Two-panel axial: CT | PSMA PET, 18F-PSMA tracer.
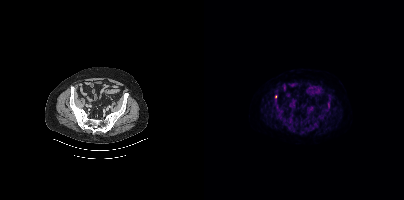
Coordinates are pixels of the whole 404×200 image, on the PET (right) panel. Small PSMA-avid focus (2 to 4 PET voxels across) near (center x, center y): (275, 96).